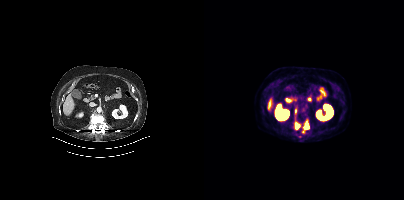
- Left: CT. Right: PSMA PET, same axial level, 18F tracer
- acquired on Siemens Biograph mCT Flow 20
Findings: Coordinates are pixels of the whole 404×200 image, on the PET (right) panel. (showing 3 of 5 foci) PSMA-avid tumor lesion bounding boxes (x0,y0,x1,y1): [295,122,300,129] [303,123,308,128]. Small PSMA-avid focus (2 to 4 PET voxels across) near (center x, center y): (295, 110).